modality: PSMA PET/CT | tracer: [18F]PSMA-1007 | view: axial | PET matrix: 168×168
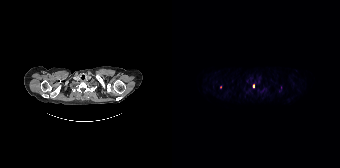
Coordinates are pixels of the whole 340×168 image, on the PET (right) panel. (showing 1 of 2 foci) Small PSMA-avid focus (2 to 4 PET voxels across) near (center x, center y): (253, 85).